The face region was removed for patient privacy by blanking a rectangle over the head.
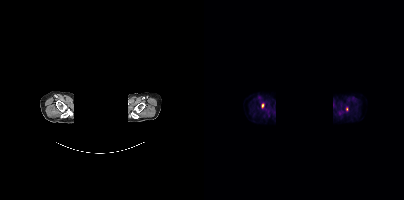
Coordinates are pixels of the whole 404×200 image, on the PET (right) panel. (showing 1 of 2 foci) Small PSMA-avid focus (2 to 4 PET voxels across) near (center x, center y): (262, 105).